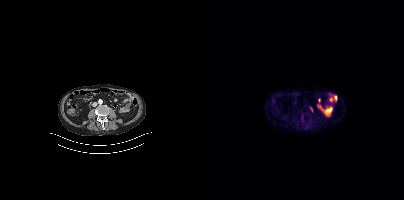
Findings: Coordinates are pixels of the whole 404×200 image, on the PET (right) panel. Small PSMA-avid focus (2 to 4 PET voxels across) near (center x, center y): (311, 109).
- Two-panel axial: CT | PSMA PET, [18F]PSMA-1007 tracer
- slice position z = -1367 mm